- Left: CT. Right: PSMA PET, same axial level, 68Ga tracer
- acquired on Siemens Biograph 64-4R TruePoint
- slice 56 of 195
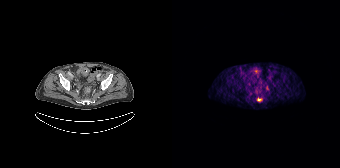
Findings: Coordinates are pixels of the whole 340×168 image, on the PET (right) panel. PSMA-avid tumor lesion bounding box (x0,y0,x1,y1): [257,97,262,101].